A rectangle over the head was blacked out to remove identifiable facial features.
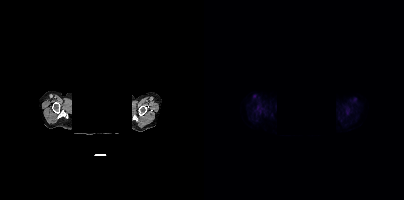
Coordinates are pixels of the whole 404×200 image, on the PET (right) panel. Small PSMA-avid foci (2 to 4 PET voxels across) near (center x, center y): (340, 120), (356, 99).